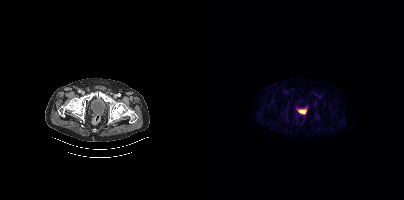
No tumor lesions annotated on this slice.